Left: CT. Right: PSMA PET, same axial level, 18F-PSMA tracer. Slice 41 of 409. PET matrix 200×200, 4.1 mm in-plane voxel size.
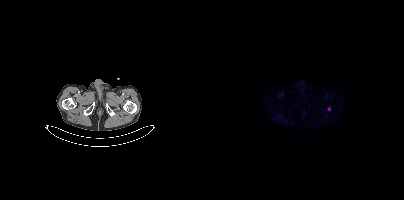
Coordinates are pixels of the whole 404×200 image, on the PET (right) panel. Small PSMA-avid focus (2 to 4 PET voxels across) near (center x, center y): (329, 108).